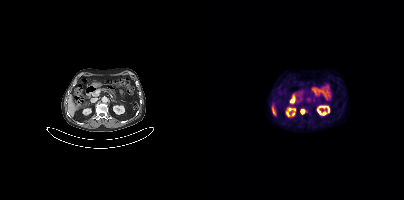
Two-panel axial: CT | PSMA PET, 18F-PSMA tracer. PET matrix 200×200, 4.1 mm in-plane voxel size.
Coordinates are pixels of the whole 404×200 image, on the PET (right) panel. PSMA-avid tumor lesion bounding boxes:
| # | x0 | y0 | x1 | y1 |
|---|---|---|---|---|
| 1 | 301 | 109 | 305 | 114 |